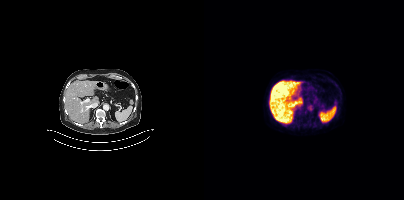
Left: CT. Right: PSMA PET, same axial level, [18F]PSMA-1007 tracer. Slice 215 of 393. Only PSMA-avid lesion pieces thinner than 2 PET voxels on this slice (not listed).